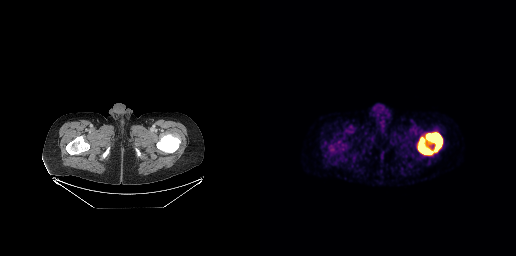
Paired axial CT (left) and PSMA PET (right), [18F]PSMA-1007 tracer. Coordinates are pixels of the whole 516×256 image, on the PET (right) panel. PSMA-avid tumor lesion bounding box (x0,y0,x1,y1): [418,132,442,155].